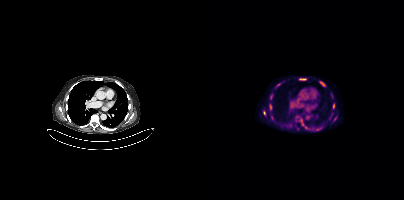
{"image_size":[404,200],"boxes_on":"pet_panel","coord_format":"x0,y0,x1,y1","partial":true,"lesion_bboxes":[[319,81,324,85],[299,78,306,80],[269,104,271,109]],"small_foci_centers":[[264,112],[333,107],[271,95],[318,129]],"modality":"PSMA PET/CT","view":"axial","tracer":"18F-PSMA"}